Technique: Left: CT. Right: PSMA PET, same axial level, 18F tracer. acquired on Siemens Biograph mCT Flow 20.
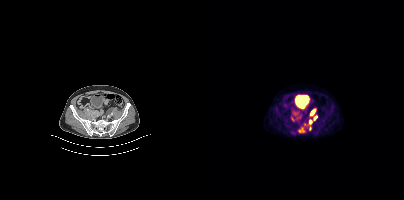
Findings: Coordinates are pixels of the whole 404×200 image, on the PET (right) panel. PSMA-avid tumor lesion bounding boxes (x0, y0)-(x1, y1): (291, 112)-(296, 120) / (298, 127)-(304, 132) / (311, 110)-(314, 114). Small PSMA-avid foci (2 to 4 PET voxels across) near (center x, center y): (315, 117) / (310, 121) / (309, 128) / (304, 124).